modality: PSMA PET/CT | tracer: 18F | view: axial | PET matrix: 200×200 | redaction: privacy mask over head
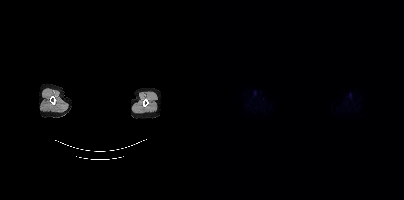
No PSMA-avid tumor lesions on this slice.